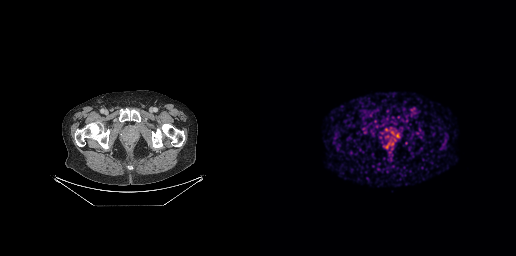
Coordinates are pixels of the whole 516×256 image, on the PET (right) panel. PSMA-avid tumor lesion bounding box (x0, y0)-(x1, y1): (385, 131)-(396, 143).
modality: PSMA PET/CT | tracer: [68Ga]Ga-PSMA-11 | view: axial